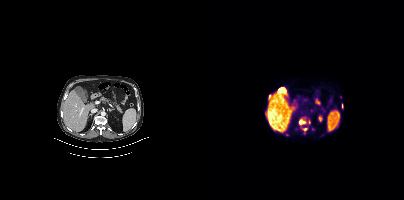
Paired axial CT (left) and PSMA PET (right), [18F]PSMA-1007 tracer.
Coordinates are pixels of the whole 404×200 image, on the PET (right) panel. PSMA-avid tumor lesion bounding boxes (partial; 1 more focus not listed):
| # | x0 | y0 | x1 | y1 |
|---|---|---|---|---|
| 1 | 299 | 121 | 304 | 123 |
| 2 | 269 | 95 | 270 | 99 |
Small PSMA-avid focus (2 to 4 PET voxels across) near (center x, center y): (305, 129).